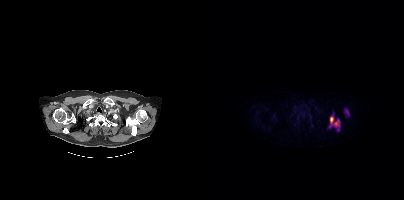
{"image_size":[404,200],"boxes_on":"pet_panel","coord_format":"x0,y0,x1,y1","lesion_bboxes":[[329,116,339,131]],"small_foci_centers":[[348,112]],"modality":"PSMA PET/CT","view":"axial","tracer":"18F"}